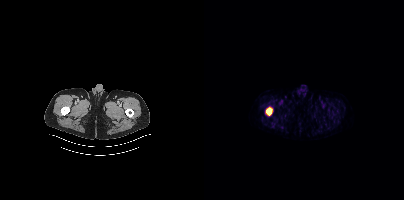
Paired axial CT (left) and PSMA PET (right), 18F tracer. Coordinates are pixels of the whole 404×200 image, on the PET (right) panel. PSMA-avid tumor lesion bounding box (x0,y0,x1,y1): [266,108,272,115].